- Two-panel axial: CT | PSMA PET, [68Ga]Ga-PSMA-11 tracer
- slice position z = -775 mm
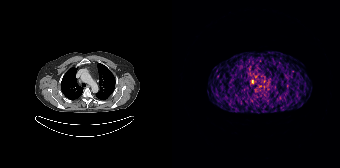
Findings: Coordinates are pixels of the whole 340×168 image, on the PET (right) panel. Small PSMA-avid focus (2 to 4 PET voxels across) near (center x, center y): (252, 81).